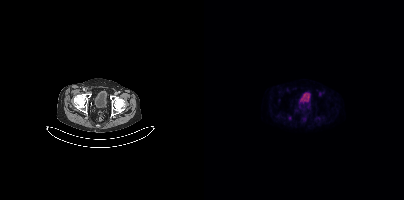
modality: PSMA PET/CT | tracer: 18F-PSMA | view: axial | PET matrix: 200×200
No tumor lesions annotated on this slice.